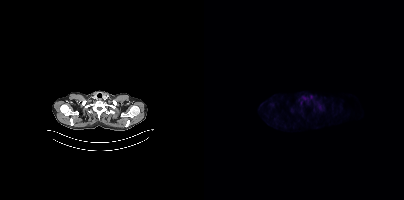
Left: CT. Right: PSMA PET, same axial level, 18F-PSMA tracer. Slice 347 of 423. No tumor lesions annotated on this slice.